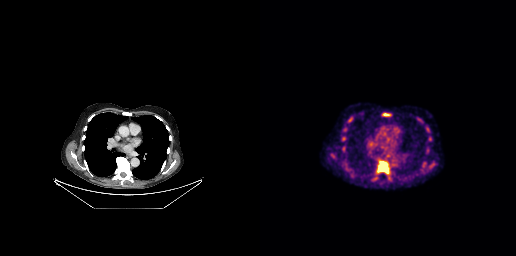
Two-panel axial: CT | PSMA PET, 18F tracer. Acquired on GE Discovery 690. Slice 182 of 263. PET matrix 256×256, 2.7 mm in-plane voxel size.
Coordinates are pixels of the whole 516×256 image, on the PET (right) panel. PSMA-avid tumor lesion bounding boxes:
| # | x0 | y0 | x1 | y1 |
|---|---|---|---|---|
| 1 | 377 | 161 | 389 | 174 |
| 2 | 383 | 113 | 390 | 116 |
| 3 | 347 | 119 | 351 | 122 |
Small PSMA-avid foci (2 to 4 PET voxels across) near (center x, center y): (343, 138); (333, 155).